Paired axial CT (left) and PSMA PET (right), [18F]PSMA-1007 tracer. Slice 120 of 429.
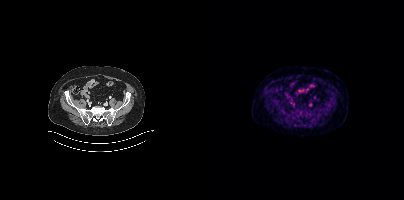
No tumor lesions annotated on this slice.